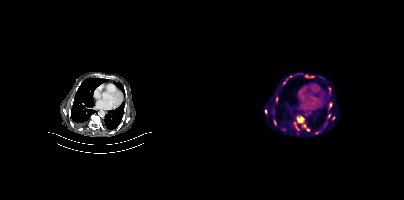
modality: PSMA PET/CT | tracer: [18F]PSMA-1007 | view: axial
Coordinates are pixels of the whole 404×200 image, on the PET (right) panel. (showing 4 of 5 foci) PSMA-avid tumor lesion bounding box (x1, y1, x2, y2): x1=297 y1=117 x2=304 y2=122. Small PSMA-avid foci (2 to 4 PET voxels across) near (center x, center y): (295, 124) | (308, 129) | (304, 125).